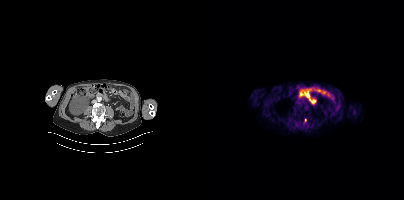
modality: PSMA PET/CT | tracer: 18F | view: axial
Coordinates are pixels of the whole 404×200 image, on the PET (right) panel. PSMA-avid tumor lesion bounding box (x0,y0,x1,y1): [305,118,306,122].